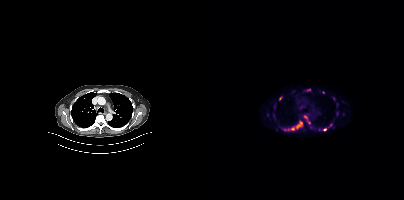
modality: PSMA PET/CT | tracer: 18F | view: axial
Coordinates are pixels of the whole 404×200 image, on the PET (right) panel. (showing 11 of 12 foci) PSMA-avid tumor lesion bounding boxes (x0, y0)-(x1, y1): (297, 121)-(302, 128); (284, 126)-(294, 130); (279, 96)-(282, 100); (336, 111)-(338, 115); (304, 115)-(307, 119); (318, 128)-(322, 130). Small PSMA-avid foci (2 to 4 PET voxels across) near (center x, center y): (325, 129); (309, 122); (308, 89); (333, 98); (330, 124).